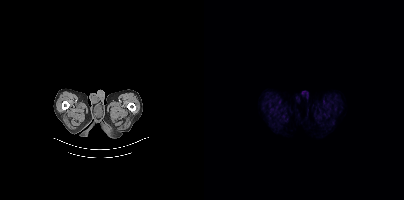
{"image_size":[404,200],"boxes_on":"pet_panel","coord_format":"x0,y0,x1,y1","psma_avid_lesions":false,"modality":"PSMA PET/CT","view":"axial","tracer":"18F"}